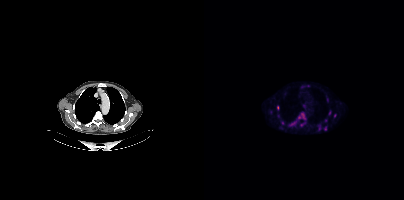
{"modality":"PSMA PET/CT","view":"axial","tracer":"[18F]PSMA-1007","image_size":[404,200],"boxes_on":"pet_panel","coord_format":"x0,y0,x1,y1","partial":true,"lesion_bboxes":[[298,113,305,119],[291,121,296,125]],"small_foci_centers":[[277,107],[329,112],[325,128],[334,115],[270,112],[301,124]]}